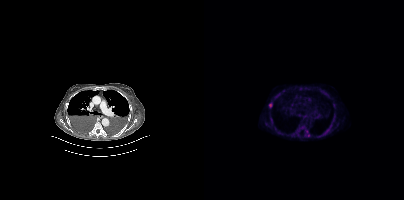
{"modality":"PSMA PET/CT","view":"axial","tracer":"[18F]PSMA-1007","image_size":[404,200],"boxes_on":"pet_panel","coord_format":"x0,y0,x1,y1","lesion_bboxes":[[296,126,303,133],[269,103,272,107]],"small_foci_centers":[[307,131],[324,132],[308,135]]}